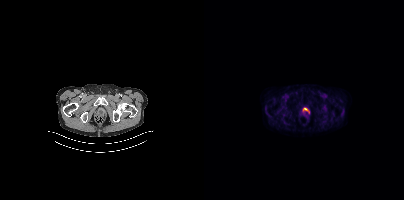
Coordinates are pixels of the whole 404×200 image, on the PET (right) panel. PSMA-avid tumor lesion bounding box (x0, y0)-(x1, y1): (303, 107)-(309, 113).
modality: PSMA PET/CT | tracer: [18F]PSMA-1007 | view: axial | PET matrix: 200×200